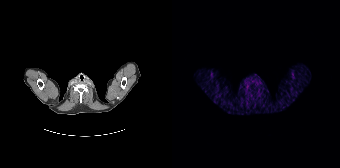
- Paired axial CT (left) and PSMA PET (right), [68Ga]Ga-PSMA-11 tracer
Findings: No PSMA-avid tumor lesions on this slice.